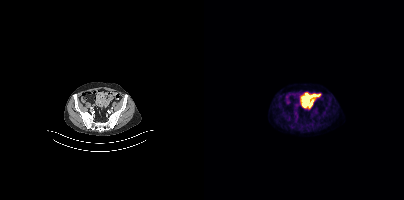
{"modality":"PSMA PET/CT","view":"axial","tracer":"18F-PSMA","image_size":[404,200],"boxes_on":"pet_panel","coord_format":"x0,y0,x1,y1","psma_avid_lesions":false}